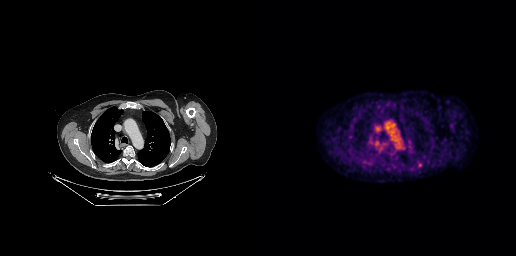
Technique: Paired axial CT (left) and PSMA PET (right), 18F tracer. slice 203 of 263. PET matrix 256×256, 2.7 mm in-plane voxel size.
Findings: Coordinates are pixels of the whole 516×256 image, on the PET (right) panel. PSMA-avid tumor lesion bounding box (x1, y1, x2, y2): x1=418 y1=163 x2=421 y2=167.